Left: CT. Right: PSMA PET, same axial level, 18F tracer.
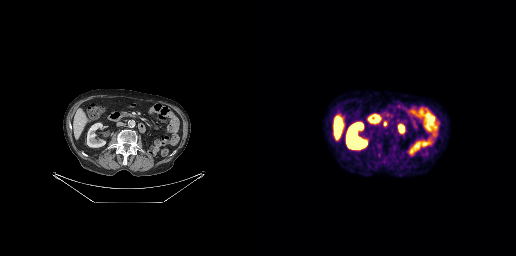
Coordinates are pixels of the whole 516×256 image, on the PET (right) panel. Small PSMA-avid focus (2 to 4 PET voxels across) near (center x, center y): (385, 123).